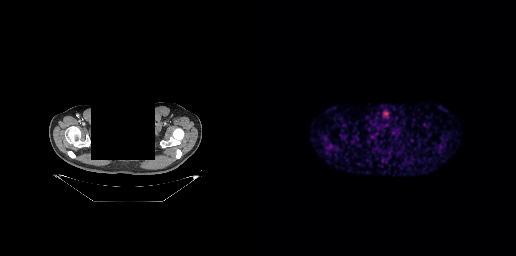
- head region blanked for anonymization (face removed)
- Paired axial CT (left) and PSMA PET (right), 68Ga tracer
- acquired on GE Discovery 690
- slice 230 of 263
- PET matrix 256×256, 2.7 mm in-plane voxel size
Findings: This slice has no annotated PSMA-avid lesion.